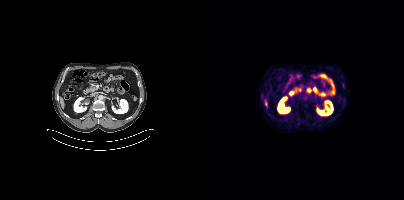
{"modality":"PSMA PET/CT","view":"axial","tracer":"[18F]PSMA-1007","image_size":[404,200],"boxes_on":"pet_panel","coord_format":"x0,y0,x1,y1","psma_avid_lesions":false}